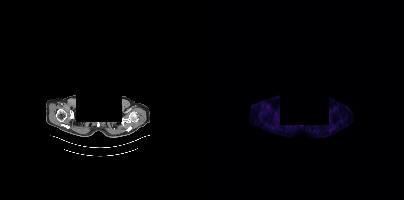
A rectangle over the head was blacked out to remove identifiable facial features. Paired axial CT (left) and PSMA PET (right), [18F]PSMA-1007 tracer. Acquired on Siemens Biograph mCT Flow 20. Slice position z = -451 mm. This slice has no annotated PSMA-avid lesion.